Left: CT. Right: PSMA PET, same axial level, 18F tracer. Slice position z = -770 mm. PET matrix 200×200, 4.1 mm in-plane voxel size.
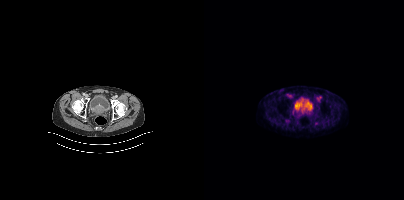
Coordinates are pixels of the whole 404×200 image, on the PET (right) panel. PSMA-avid tumor lesion bounding boxes:
| # | x0 | y0 | x1 | y1 |
|---|---|---|---|---|
| 1 | 298 | 104 | 309 | 113 |